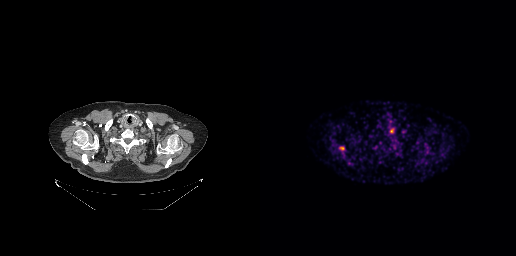
modality: PSMA PET/CT | tracer: 68Ga-PSMA | view: axial
Coordinates are pixels of the whole 516×256 image, on the PET (right) panel. (showing 2 of 3 foci) PSMA-avid tumor lesion bounding box (x0,y0,x1,y1): [339,146,344,150]. Small PSMA-avid focus (2 to 4 PET voxels across) near (center x, center y): (391, 130).